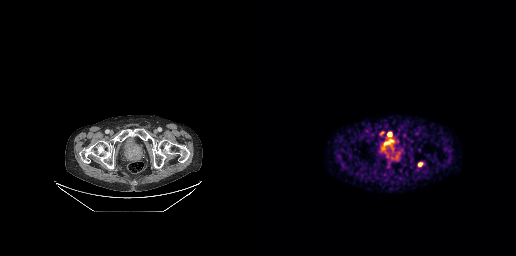
Findings: Coordinates are pixels of the whole 516×256 image, on the PET (right) panel. PSMA-avid tumor lesion bounding boxes (x1, y1, x2, y2): x1=379 y1=131 x2=384 y2=136 | x1=418 y1=162 x2=422 y2=166. Small PSMA-avid foci (2 to 4 PET voxels across) near (center x, center y): (389, 134) | (392, 148) | (404, 135).
Technique: Paired axial CT (left) and PSMA PET (right), [68Ga]Ga-PSMA-11 tracer. PET matrix 256×256, 2.7 mm in-plane voxel size.